- Left: CT. Right: PSMA PET, same axial level, 18F-PSMA tracer
- slice position z = -1603 mm
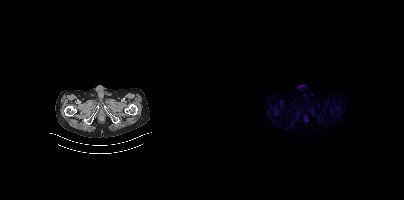
Findings: This slice has no annotated PSMA-avid lesion.